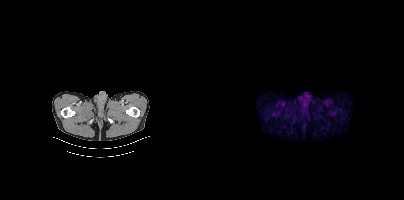
{"modality":"PSMA PET/CT","view":"axial","tracer":"18F","image_size":[404,200],"boxes_on":"pet_panel","coord_format":"x0,y0,x1,y1","psma_avid_lesions":false}